modality: PSMA PET/CT | tracer: 18F | view: axial
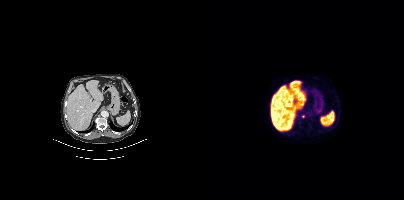
Only PSMA-avid lesion pieces thinner than 2 PET voxels on this slice (not listed).